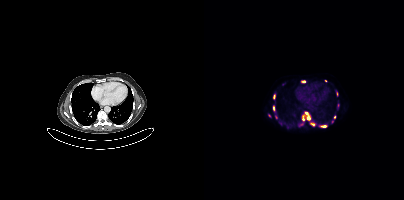
{"modality":"PSMA PET/CT","view":"axial","tracer":"[18F]PSMA-1007","image_size":[404,200],"boxes_on":"pet_panel","coord_format":"x0,y0,x1,y1","partial":true,"lesion_bboxes":[[302,112,310,120],[322,125,326,127],[273,106,274,110]],"small_foci_centers":[[274,96],[334,117],[301,124],[313,124],[280,123],[325,80]]}